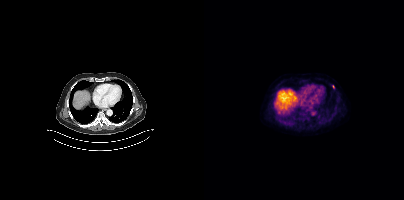
Left: CT. Right: PSMA PET, same axial level, [18F]PSMA-1007 tracer. PET matrix 200×200, 4.1 mm in-plane voxel size. Coordinates are pixels of the whole 404×200 image, on the PET (right) panel. Small PSMA-avid focus (2 to 4 PET voxels across) near (center x, center y): (333, 86).